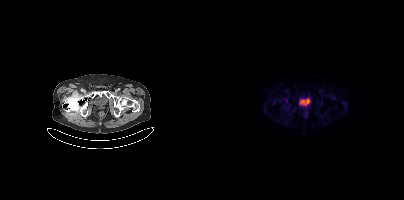
No tumor lesions annotated on this slice. Two-panel axial: CT | PSMA PET, [18F]PSMA-1007 tracer. Acquired on Siemens Biograph mCT Flow 20.